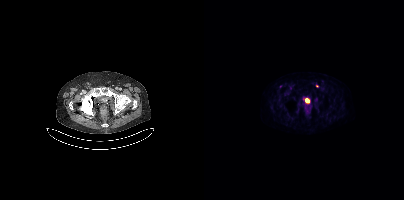
{"modality":"PSMA PET/CT","view":"axial","tracer":"18F","image_size":[404,200],"boxes_on":"pet_panel","coord_format":"x0,y0,x1,y1","partial":true,"lesion_bboxes":[]}